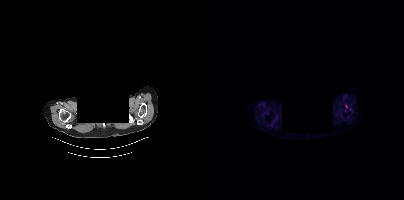
Two-panel axial: CT | PSMA PET, 18F-PSMA tracer. Slice 352 of 407. Head region blanked for anonymization (face removed). Coordinates are pixels of the whole 404×200 image, on the PET (right) panel. (showing 1 of 2 foci) Small PSMA-avid focus (2 to 4 PET voxels across) near (center x, center y): (346, 106).